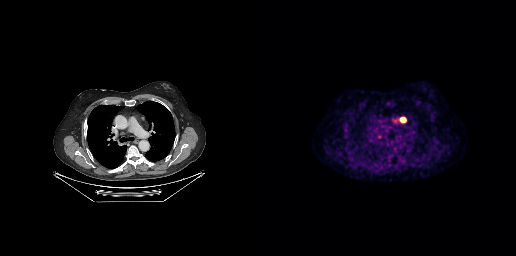
Findings: Coordinates are pixels of the whole 516×256 image, on the PET (right) panel. PSMA-avid tumor lesion bounding box (x0,y0,x1,y1): [400,117,405,122]. Small PSMA-avid focus (2 to 4 PET voxels across) near (center x, center y): (379, 136).
Technique: Two-panel axial: CT | PSMA PET, 18F-PSMA tracer.